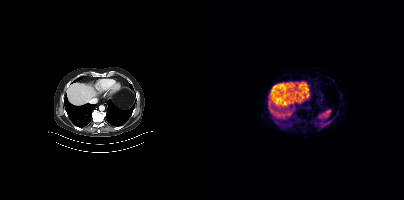
{"modality":"PSMA PET/CT","view":"axial","tracer":"18F","image_size":[404,200],"boxes_on":"pet_panel","coord_format":"x0,y0,x1,y1","psma_avid_lesions":false}